Technique: Left: CT. Right: PSMA PET, same axial level, 18F-PSMA tracer. PET matrix 200×200, 4.1 mm in-plane voxel size.
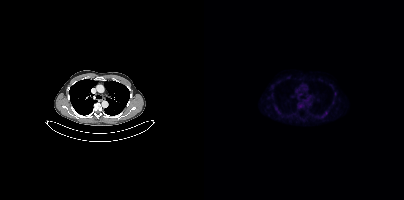
Findings: Only PSMA-avid lesion pieces thinner than 2 PET voxels on this slice (not listed).